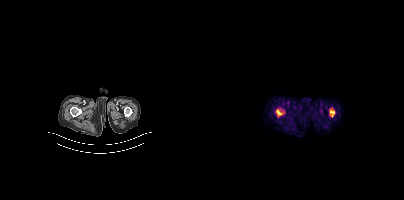
Coordinates are pixels of the whole 404×200 image, on the PET (right) panel. PSMA-avid tumor lesion bounding box (x1, y1, x2, y2): x1=275 y1=109 x2=282 y2=117.